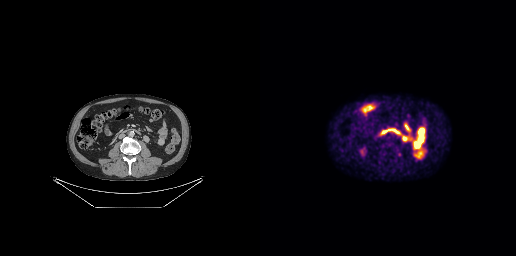
This slice has no annotated PSMA-avid lesion.